Paired axial CT (left) and PSMA PET (right), [18F]PSMA-1007 tracer. Acquired on Siemens Biograph mCT Flow 20.
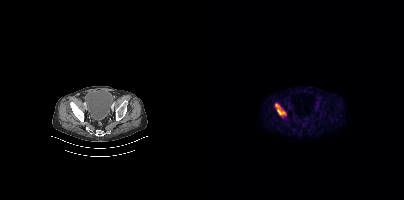
Coordinates are pixels of the whole 404×200 image, on the PET (right) panel. PSMA-avid tumor lesion bounding boxes:
| # | x0 | y0 | x1 | y1 |
|---|---|---|---|---|
| 1 | 275 | 104 | 285 | 115 |